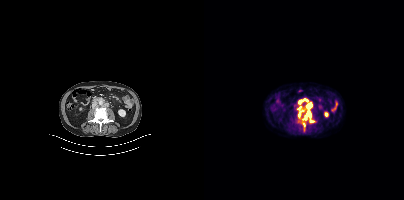
Two-panel axial: CT | PSMA PET, [18F]PSMA-1007 tracer. PET matrix 200×200, 4.1 mm in-plane voxel size. Coordinates are pixels of the whole 404×200 image, on the PET (right) panel. (showing 6 of 7 foci) PSMA-avid tumor lesion bounding boxes (x1, y1, x2, y2): x1=302 y1=110 x2=314 y2=122 | x1=298 y1=110 x2=304 y2=118 | x1=306 y1=103 x2=312 y2=108 | x1=303 y1=122 x2=305 y2=127. Small PSMA-avid foci (2 to 4 PET voxels across) near (center x, center y): (300, 101) | (305, 99).